Two-panel axial: CT | PSMA PET, 68Ga tracer. PET matrix 256×256, 2.7 mm in-plane voxel size.
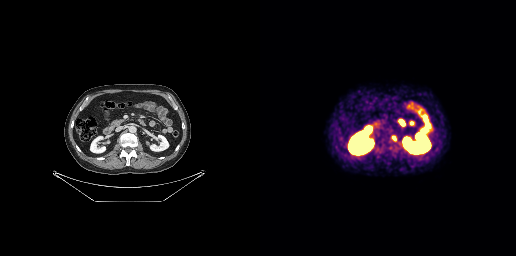
Coordinates are pixels of the whole 516×256 image, on the PET (right) panel. Small PSMA-avid focus (2 to 4 PET voxels across) near (center x, center y): (393, 137).